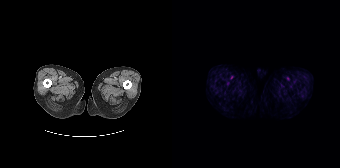
Technique: Two-panel axial: CT | PSMA PET, 18F tracer. acquired on Siemens Biograph 64-4R TruePoint. slice position z = -1396 mm.
Findings: No tumor lesions annotated on this slice.